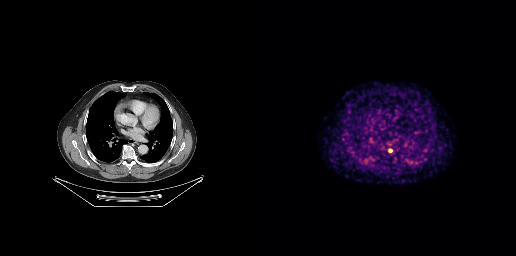
{"modality":"PSMA PET/CT","view":"axial","tracer":"68Ga","image_size":[516,256],"boxes_on":"pet_panel","coord_format":"x0,y0,x1,y1","lesion_bboxes":[[388,148,392,152]]}